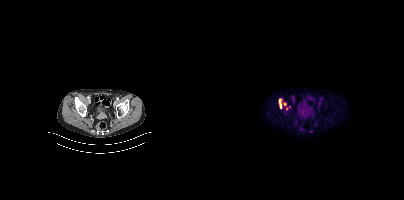
- Two-panel axial: CT | PSMA PET, 18F-PSMA tracer
- slice position z = -1449 mm
- PET matrix 200×200, 4.1 mm in-plane voxel size
Findings: Coordinates are pixels of the whole 404×200 image, on the PET (right) panel. (showing 4 of 5 foci) PSMA-avid tumor lesion bounding box (x0, y0)-(x1, y1): (279, 99)-(281, 108). Small PSMA-avid foci (2 to 4 PET voxels across) near (center x, center y): (286, 109); (289, 106); (284, 103).